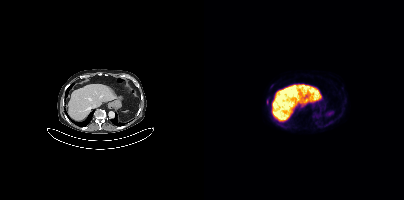
{"modality":"PSMA PET/CT","view":"axial","tracer":"18F","image_size":[404,200],"boxes_on":"pet_panel","coord_format":"x0,y0,x1,y1","lesion_bboxes":[[267,99,268,104]]}